Left: CT. Right: PSMA PET, same axial level, [18F]PSMA-1007 tracer. Slice 146 of 425.
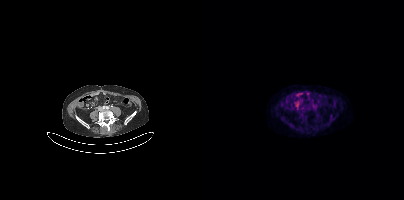
Coordinates are pixels of the whole 404×200 image, on the PET (right) panel. PSMA-avid tumor lesion bounding box (x0, y0)-(x1, y1): (312, 104)-(316, 109). Small PSMA-avid focus (2 to 4 PET voxels across) near (center x, center y): (330, 115).